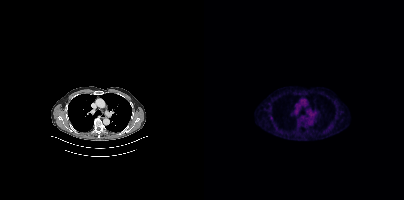
Coordinates are pixels of the whole 404×200 image, on the PET (right) panel. Small PSMA-avid focus (2 to 4 PET voxels across) near (center x, center y): (271, 118). Left: CT. Right: PSMA PET, same axial level, 18F tracer. Acquired on Siemens Biograph mCT Flow 20. Slice position z = -993 mm.